Two-panel axial: CT | PSMA PET, 18F-PSMA tracer. Acquired on Siemens Biograph mCT Flow 20.
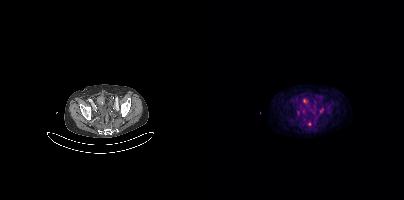
Coordinates are pixels of the whole 404×200 image, on the PET (right) panel. PSMA-avid tumor lesion bounding box (x1, y1, x2, y2): x1=320 y1=108 x2=323 y2=112. Small PSMA-avid focus (2 to 4 PET voxels across) near (center x, center y): (309, 124).